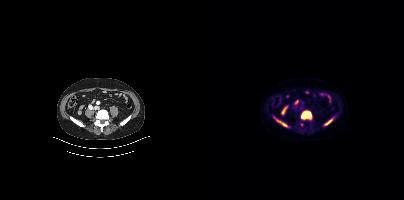
{"modality":"PSMA PET/CT","view":"axial","tracer":"[18F]PSMA-1007","image_size":[404,200],"boxes_on":"pet_panel","coord_format":"x0,y0,x1,y1","partial":true,"lesion_bboxes":[[301,111,311,119],[276,119,287,126],[327,119,332,123]]}